- Two-panel axial: CT | PSMA PET, [18F]PSMA-1007 tracer
- acquired on GE Discovery 690
- PET matrix 256×256, 2.7 mm in-plane voxel size
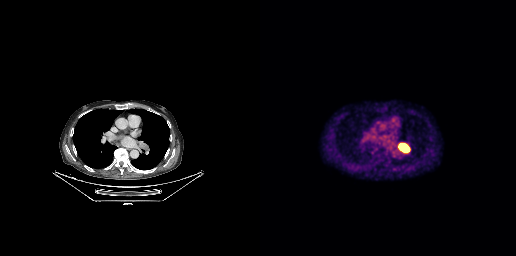
Findings: Coordinates are pixels of the whole 516×256 image, on the PET (right) panel. PSMA-avid tumor lesion bounding box (x1, y1, x2, y2): x1=398 y1=143 x2=410 y2=153.